redaction: head region blacked out before release | modality: PSMA PET/CT | tracer: [18F]PSMA-1007 | view: axial
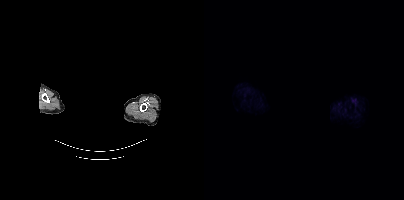
No tumor lesions annotated on this slice.